modality: PSMA PET/CT | tracer: 18F | view: axial | PET matrix: 256×256
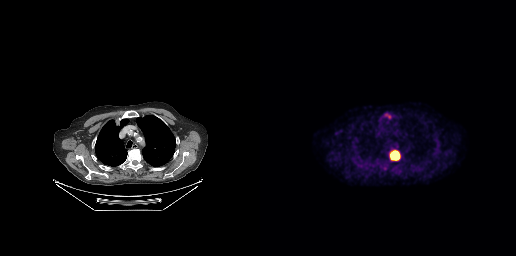
Coordinates are pixels of the whole 516×256 image, on the PET (right) panel. PSMA-avid tumor lesion bounding box (x1, y1, x2, y2): x1=391 y1=151 x2=399 y2=159.